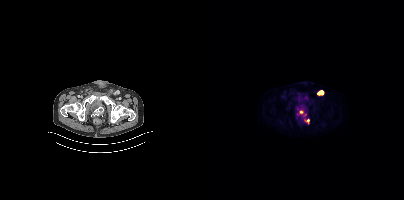
Two-panel axial: CT | PSMA PET, 18F-PSMA tracer. Acquired on Siemens Biograph mCT Flow 20. Slice position z = -1608 mm. PET matrix 200×200, 4.1 mm in-plane voxel size.
Coordinates are pixels of the whole 404×200 image, on the PET (right) panel. PSMA-avid tumor lesion bounding boxes:
| # | x0 | y0 | x1 | y1 |
|---|---|---|---|---|
| 1 | 317 | 90 | 323 | 95 |
| 2 | 299 | 110 | 303 | 114 |
| 3 | 305 | 119 | 309 | 123 |
Small PSMA-avid focus (2 to 4 PET voxels across) near (center x, center y): (305, 114).